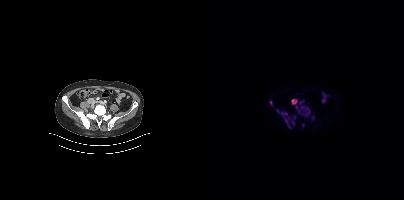
Left: CT. Right: PSMA PET, same axial level, 18F tracer. Acquired on Siemens Biograph mCT Flow 20. Slice 129 of 395.
Coordinates are pixels of the whole 404×200 image, on the PET (right) panel. PSMA-avid tumor lesion bounding boxes (partial; 1 more focus not listed):
| # | x0 | y0 | x1 | y1 |
|---|---|---|---|---|
| 1 | 297 | 105 | 309 | 116 |
| 2 | 285 | 115 | 296 | 128 |
| 3 | 276 | 109 | 287 | 117 |
| 4 | 291 | 99 | 297 | 104 |
| 5 | 311 | 115 | 315 | 119 |
| 6 | 302 | 123 | 304 | 127 |
| 7 | 270 | 101 | 272 | 105 |